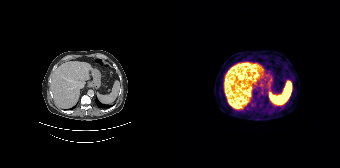
modality: PSMA PET/CT | tracer: 68Ga | view: axial | PET matrix: 168×168
This slice has no annotated PSMA-avid lesion.